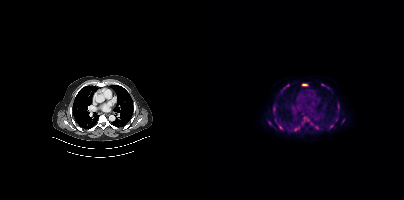
- Paired axial CT (left) and PSMA PET (right), [18F]PSMA-1007 tracer
Findings: Coordinates are pixels of the whole 404×200 image, on the PET (right) panel. (showing 14 of 16 foci) PSMA-avid tumor lesion bounding boxes (x0,y0,x1,y1): [337,102,339,112]; [273,105,275,113]; [302,83,307,86]; [315,125,319,129]; [329,124,333,128]; [278,124,282,129]; [283,84,289,88]; [294,128,299,130]; [321,84,326,86]; [335,117,337,121]. Small PSMA-avid foci (2 to 4 PET voxels across) near (center x, center y): (269, 122); (306, 119); (343, 120); (275, 118).